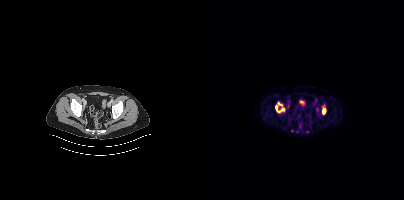
Coordinates are pixels of the whole 404×200 image, on the PET (right) panel. PSMA-avid tumor lesion bounding boxes:
| # | x0 | y0 | x1 | y1 |
|---|---|---|---|---|
| 1 | 275 | 102 | 284 | 112 |
| 2 | 322 | 108 | 325 | 114 |
Two-panel axial: CT | PSMA PET, 18F-PSMA tracer. Acquired on Siemens Biograph mCT Flow 20. Slice position z = -948 mm.